Technique: Paired axial CT (left) and PSMA PET (right), [18F]PSMA-1007 tracer. acquired on Siemens Biograph mCT Flow 20.
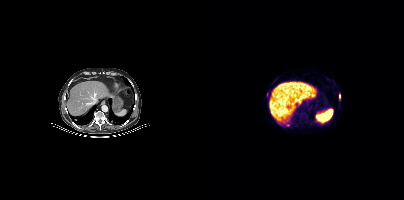
Findings: Coordinates are pixels of the whole 404×200 image, on the PET (right) panel. PSMA-avid tumor lesion bounding box (x0, y0)-(x1, y1): (339, 94)-(340, 98). Small PSMA-avid foci (2 to 4 PET voxels across) near (center x, center y): (287, 124); (267, 94).